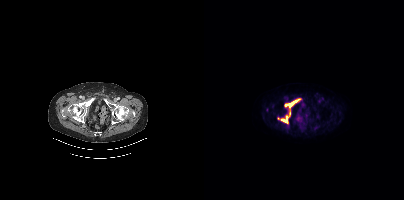
- Paired axial CT (left) and PSMA PET (right), 18F-PSMA tracer
- acquired on Siemens Biograph mCT Flow 20
- slice 78 of 401
- PET matrix 200×200, 4.1 mm in-plane voxel size
Findings: Coordinates are pixels of the whole 404×200 image, on the PET (right) panel. (showing 3 of 5 foci) PSMA-avid tumor lesion bounding boxes (x0,y0,x1,y1): [285,100,297,107]; [281,116,287,122]. Small PSMA-avid focus (2 to 4 PET voxels across) near (center x, center y): (289, 113).